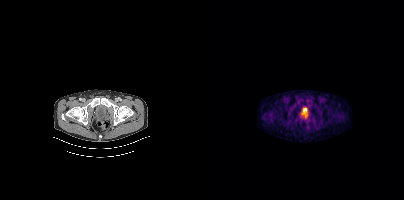
Findings: No PSMA-avid tumor lesions on this slice.
- Left: CT. Right: PSMA PET, same axial level, 18F-PSMA tracer
- acquired on Siemens Biograph mCT Flow 20